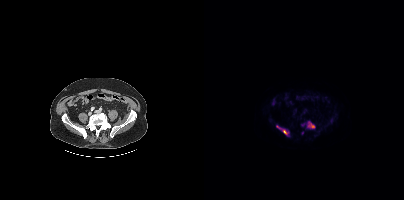
modality: PSMA PET/CT | tracer: 18F-PSMA | view: axial
Coordinates are pixels of the whole 404×200 image, on the PET (right) panel. PSMA-avid tumor lesion bounding boxes (x0, y0)-(x1, y1): (308, 122)-(314, 128); (282, 129)-(288, 134); (276, 126)-(280, 128). Small PSMA-avid focus (2 to 4 PET voxels across) near (center x, center y): (302, 132).